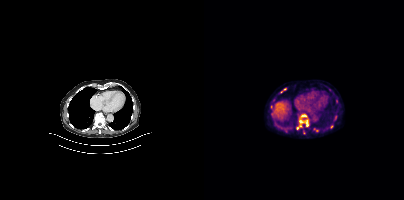
Left: CT. Right: PSMA PET, same axial level, [18F]PSMA-1007 tracer. Acquired on Siemens Biograph mCT Flow 20. Slice 242 of 407. PET matrix 200×200, 4.1 mm in-plane voxel size.
Coordinates are pixels of the whole 404×200 image, on the PET (right) panel. PSMA-avid tumor lesion bounding boxes (partial; 4 more foci not listed):
| # | x0 | y0 | x1 | y1 |
|---|---|---|---|---|
| 1 | 296 | 114 | 308 | 129 |
| 2 | 280 | 88 | 286 | 92 |
Small PSMA-avid foci (2 to 4 PET voxels across) near (center x, center y): (331, 126); (336, 101); (335, 117).